Left: CT. Right: PSMA PET, same axial level, [18F]PSMA-1007 tracer. Slice position z = -1258 mm.
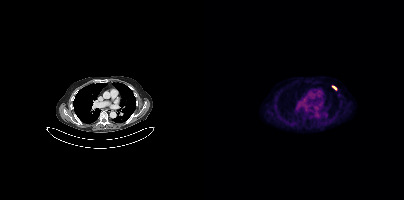
Coordinates are pixels of the whole 404×200 image, on the PET (right) panel. PSMA-avid tumor lesion bounding boxes:
| # | x0 | y0 | x1 | y1 |
|---|---|---|---|---|
| 1 | 332 | 86 | 336 | 89 |